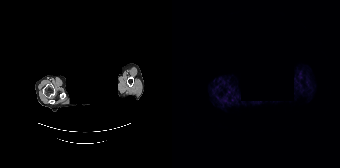
{"image_size":[340,168],"boxes_on":"pet_panel","coord_format":"x0,y0,x1,y1","psma_avid_lesions":false,"de-identification":"head region blanked (face removed)","modality":"PSMA PET/CT","view":"axial","tracer":"68Ga-PSMA"}